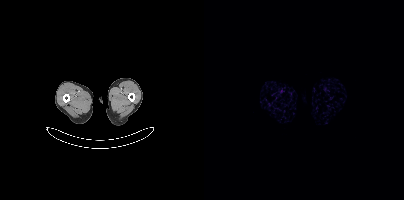
Two-panel axial: CT | PSMA PET, 68Ga tracer. Acquired on Siemens Biograph mCT Flow 20. PET matrix 200×200, 4.1 mm in-plane voxel size. Negative for PSMA-avid disease on this slice.